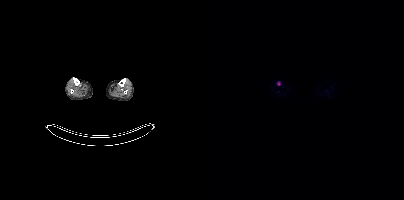
{"modality":"PSMA PET/CT","view":"axial","tracer":"18F-PSMA","image_size":[404,200],"boxes_on":"pet_panel","coord_format":"x0,y0,x1,y1","lesion_bboxes":[],"small_foci_centers":[[278,83]]}